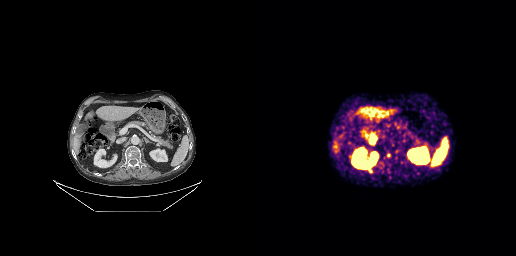
{"modality":"PSMA PET/CT","view":"axial","tracer":"68Ga","image_size":[516,256],"boxes_on":"pet_panel","coord_format":"x0,y0,x1,y1","partial":true,"lesion_bboxes":[],"small_foci_centers":[[388,155]]}